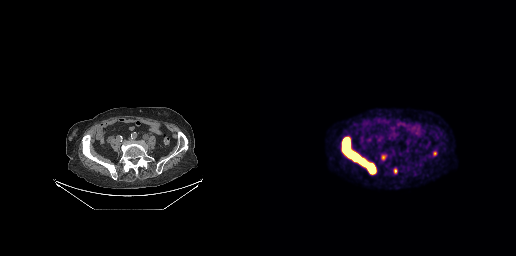
modality: PSMA PET/CT | tracer: 18F | view: axial | PET matrix: 256×256
Coordinates are pixels of the whole 516×256 image, on the PET (right) panel. PSMA-avid tumor lesion bounding boxes (x1, y1, x2, y2): x1=342 y1=137 x2=376 y2=173; x1=433 y1=151 x2=436 y2=155; x1=382 y1=155 x2=385 y2=159; x1=394 y1=169 x2=396 y2=173.